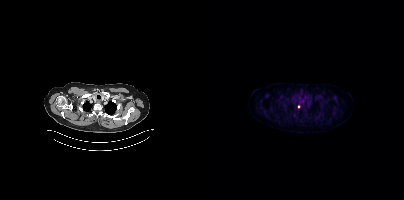
{"modality":"PSMA PET/CT","view":"axial","tracer":"[18F]PSMA-1007","image_size":[404,200],"boxes_on":"pet_panel","coord_format":"x0,y0,x1,y1","lesion_bboxes":[],"small_foci_centers":[[298,106]]}